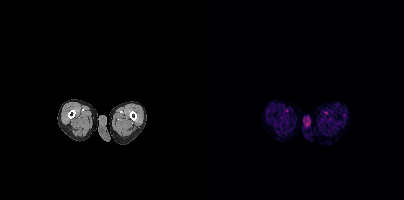
Findings: No PSMA-avid tumor lesions on this slice.
Technique: Two-panel axial: CT | PSMA PET, 18F-PSMA tracer. slice position z = -530 mm. PET matrix 200×200, 4.1 mm in-plane voxel size.